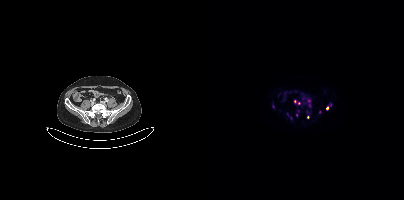
Coordinates are pixels of the whole 404×200 image, on the PET (right) panel. (showing 8 of 11 foci) Small PSMA-avid foci (2 to 4 PET voxels across) near (center x, center y): (295, 101), (273, 106), (309, 100), (298, 103), (296, 115), (327, 108), (307, 117), (319, 111).